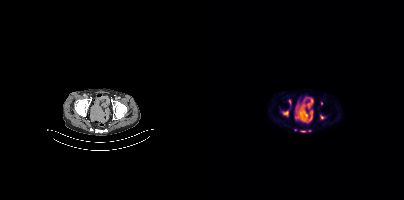
Paired axial CT (left) and PSMA PET (right), 18F-PSMA tracer. Acquired on Siemens Biograph mCT Flow 20. PET matrix 200×200, 4.1 mm in-plane voxel size. Coordinates are pixels of the whole 404×200 image, on the PET (right) panel. PSMA-avid tumor lesion bounding boxes (x0, y0)-(x1, y1): (283, 111)-(288, 116) | (301, 131)-(305, 132). Small PSMA-avid foci (2 to 4 PET voxels across) near (center x, center y): (289, 101) | (321, 103) | (322, 117) | (309, 130) | (295, 129).